- Two-panel axial: CT | PSMA PET, 18F tracer
- slice position z = -884 mm
- PET matrix 200×200, 4.1 mm in-plane voxel size
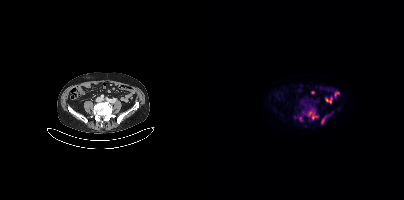
Findings: Coordinates are pixels of the whole 404×200 image, on the PET (right) panel. PSMA-avid tumor lesion bounding boxes (x1, y1, x2, y2): x1=308 y1=109 x2=318 y2=119 / x1=321 y1=115 x2=326 y2=124. Small PSMA-avid foci (2 to 4 PET voxels across) near (center x, center y): (300, 118) / (329, 114).